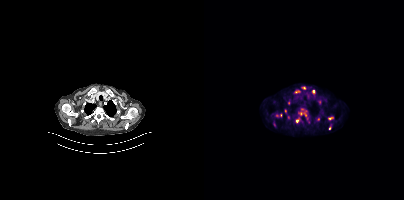
Coordinates are pixels of the whole 404×200 image, on the PET (right) panel. (showing 12 of 14 foci) PSMA-avid tumor lesion bounding boxes (x0, y0)-(x1, y1): (298, 108)-(308, 119) / (275, 113)-(282, 117) / (295, 117)-(300, 123) / (273, 120)-(276, 127) / (312, 90)-(315, 94) / (295, 90)-(299, 93) / (328, 117)-(332, 119). Small PSMA-avid foci (2 to 4 PET voxels across) near (center x, center y): (289, 102) / (330, 128) / (304, 87) / (285, 111) / (309, 122).